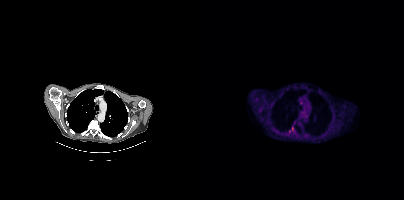
Findings: Coordinates are pixels of the whole 404×200 image, on the PET (right) panel. Small PSMA-avid foci (2 to 4 PET voxels across) near (center x, center y): (292, 128); (289, 131).
- Left: CT. Right: PSMA PET, same axial level, [18F]PSMA-1007 tracer